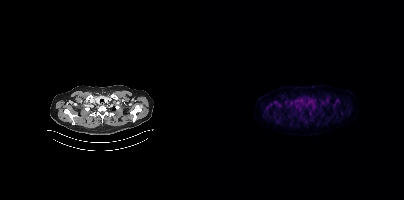
modality: PSMA PET/CT | tracer: [18F]PSMA-1007 | view: axial | PET matrix: 200×200
Coordinates are pixels of the whole 404×200 image, on the PET (right) panel. Small PSMA-avid focus (2 to 4 PET voxels across) near (center x, center y): (310, 113).